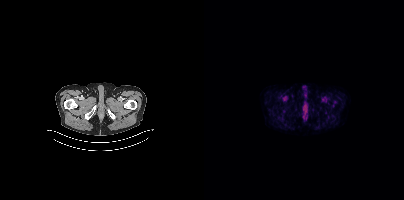
Findings: Negative for PSMA-avid disease on this slice.
Technique: Paired axial CT (left) and PSMA PET (right), [18F]PSMA-1007 tracer. acquired on Siemens Biograph mCT Flow 20. slice position z = -1748 mm. PET matrix 200×200, 4.1 mm in-plane voxel size.